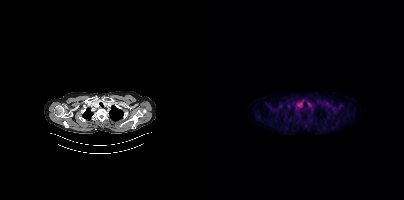
Negative for PSMA-avid disease on this slice.